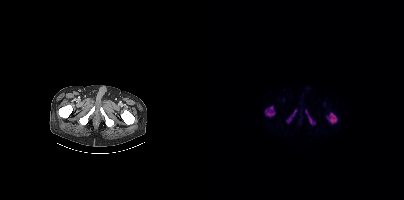
{"modality":"PSMA PET/CT","view":"axial","tracer":"[18F]PSMA-1007","image_size":[404,200],"boxes_on":"pet_panel","coord_format":"x0,y0,x1,y1","lesion_bboxes":[[326,112,337,123],[265,106,275,116],[305,110,315,124],[287,110,296,122]]}